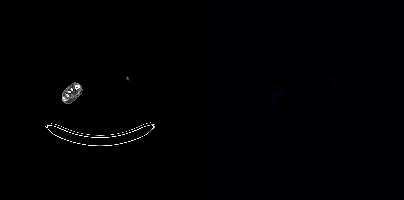
- Two-panel axial: CT | PSMA PET, [18F]PSMA-1007 tracer
Findings: This slice has no annotated PSMA-avid lesion.